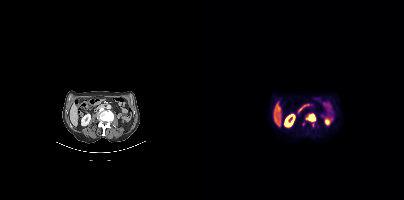
Coordinates are pixels of the whole 404×200 image, on the PET (right) panel. (showing 1 of 4 foci) PSMA-avid tumor lesion bounding box (x0, y0)-(x1, y1): (310, 115)-(315, 121).
modality: PSMA PET/CT | tracer: 18F | view: axial